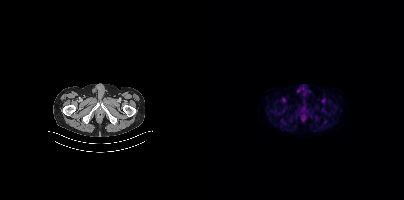
{"modality":"PSMA PET/CT","view":"axial","tracer":"18F-PSMA","image_size":[404,200],"boxes_on":"pet_panel","coord_format":"x0,y0,x1,y1","psma_avid_lesions":false}